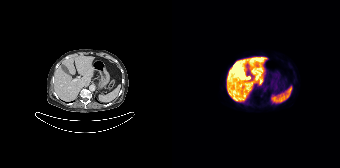
{"modality":"PSMA PET/CT","view":"axial","tracer":"18F","image_size":[340,168],"boxes_on":"pet_panel","coord_format":"x0,y0,x1,y1","psma_avid_lesions":false}